- Paired axial CT (left) and PSMA PET (right), 68Ga tracer
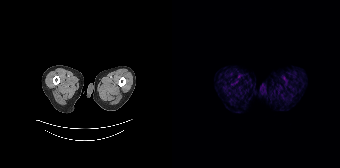
Findings: Negative for PSMA-avid disease on this slice.